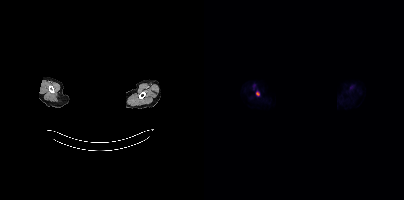
Left: CT. Right: PSMA PET, same axial level, 18F tracer. The head region is masked for de-identification. Coordinates are pixels of the whole 404×200 image, on the PET (right) panel. Small PSMA-avid focus (2 to 4 PET voxels across) near (center x, center y): (257, 93).